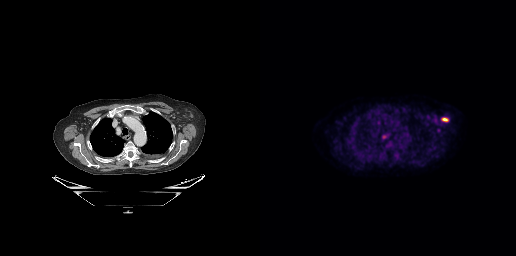
{"modality":"PSMA PET/CT","view":"axial","tracer":"18F-PSMA","image_size":[516,256],"boxes_on":"pet_panel","coord_format":"x0,y0,x1,y1","lesion_bboxes":[[441,117,448,121],[382,135,387,138]],"small_foci_centers":[[427,116],[378,122],[438,130]]}